Left: CT. Right: PSMA PET, same axial level, [18F]PSMA-1007 tracer. Acquired on Siemens Biograph mCT Flow 20. Slice 133 of 431.
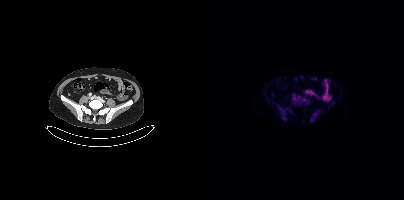
Negative for PSMA-avid disease on this slice.